- the face region was removed for patient privacy by blanking a rectangle over the head
- Paired axial CT (left) and PSMA PET (right), 18F tracer
- slice position z = -510 mm
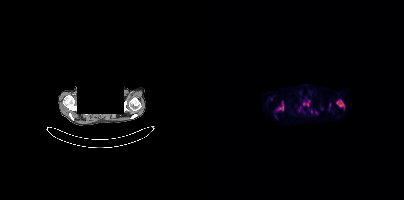
Findings: Coordinates are pixels of the whole 404×200 image, on the PET (right) panel. (showing 6 of 10 foci) PSMA-avid tumor lesion bounding boxes (x1, y1, x2, y2): x1=336 y1=100 x2=344 y2=109; x1=276 y1=101 x2=283 y2=110. Small PSMA-avid foci (2 to 4 PET voxels across) near (center x, center y): (304, 103); (307, 104); (329, 104); (316, 112).